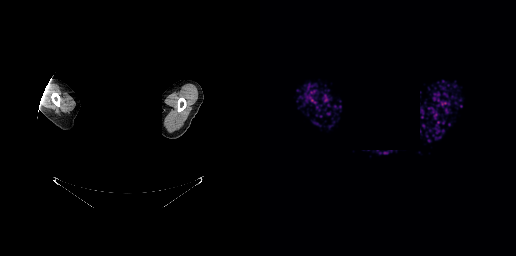
{"image_size":[516,256],"boxes_on":"pet_panel","coord_format":"x0,y0,x1,y1","psma_avid_lesions":false,"modality":"PSMA PET/CT","view":"axial","tracer":"68Ga","redaction":"face masked with black rectangle"}